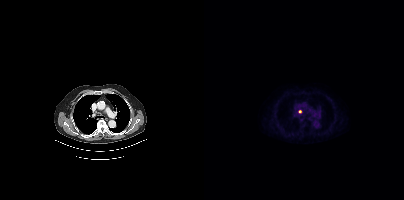
Technique: Paired axial CT (left) and PSMA PET (right), 18F tracer. acquired on Siemens Biograph mCT Flow 20. PET matrix 200×200, 4.1 mm in-plane voxel size.
Findings: Coordinates are pixels of the whole 404×200 image, on the PET (right) panel. Small PSMA-avid focus (2 to 4 PET voxels across) near (center x, center y): (299, 112).